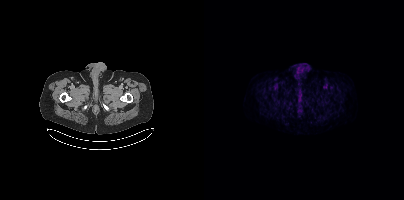
Two-panel axial: CT | PSMA PET, [18F]PSMA-1007 tracer. Acquired on Siemens Biograph mCT Flow 20. Slice 54 of 435. PET matrix 200×200, 4.1 mm in-plane voxel size. This slice has no annotated PSMA-avid lesion.